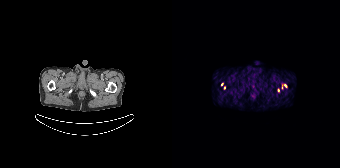
Findings: Coordinates are pixels of the whole 340×168 image, on the PET (right) panel. (showing 4 of 5 foci) Small PSMA-avid foci (2 to 4 PET voxels across) near (center x, center y): (285, 85); (278, 90); (221, 84); (224, 87).
- Paired axial CT (left) and PSMA PET (right), 68Ga-PSMA tracer